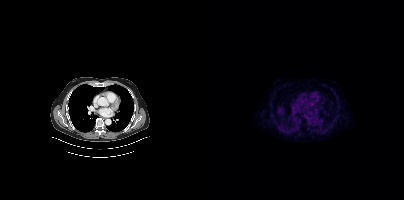
Left: CT. Right: PSMA PET, same axial level, 68Ga tracer. Slice 279 of 407. PET matrix 200×200, 4.1 mm in-plane voxel size. Negative for PSMA-avid disease on this slice.